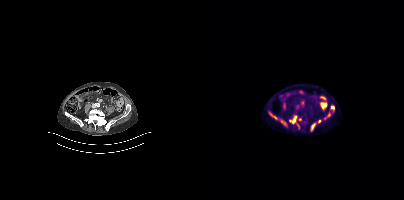
Left: CT. Right: PSMA PET, same axial level, 18F tracer. Slice position z = -1390 mm. Coordinates are pixels of the whole 404×200 image, on the PET (right) panel. PSMA-avid tumor lesion bounding box (x0, y0)-(x1, y1): (269, 113)-(277, 119). Small PSMA-avid focus (2 to 4 PET voxels across) near (center x, center y): (296, 116).